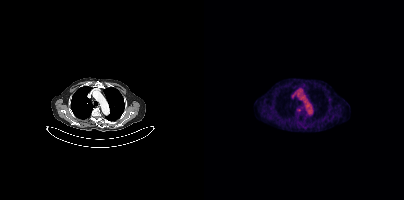
Findings: Only PSMA-avid lesion pieces thinner than 2 PET voxels on this slice (not listed).
- Paired axial CT (left) and PSMA PET (right), 18F-PSMA tracer
- acquired on Siemens Biograph mCT Flow 20